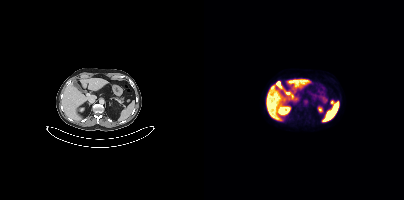
{"image_size":[404,200],"boxes_on":"pet_panel","coord_format":"x0,y0,x1,y1","lesion_bboxes":[[331,100,334,104]],"modality":"PSMA PET/CT","view":"axial","tracer":"18F"}